modality: PSMA PET/CT | tracer: [18F]PSMA-1007 | view: axial | PET matrix: 256×256
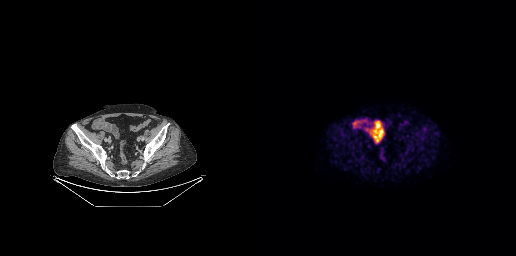
No PSMA-avid tumor lesions on this slice.